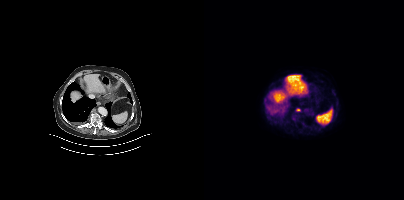
Paired axial CT (left) and PSMA PET (right), [18F]PSMA-1007 tracer. Acquired on Siemens Biograph mCT Flow 20. Coordinates are pixels of the whole 404×200 image, on the PET (right) panel. Small PSMA-avid focus (2 to 4 PET voxels across) near (center x, center y): (298, 109).